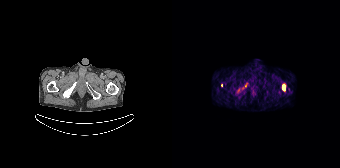
- Two-panel axial: CT | PSMA PET, [68Ga]Ga-PSMA-11 tracer
- slice position z = -908 mm
Findings: Coordinates are pixels of the whole 340×168 image, on the PET (right) panel. PSMA-avid tumor lesion bounding box (x0,y0,x1,y1): [282,84,285,90]. Small PSMA-avid focus (2 to 4 PET voxels across) near (center x, center y): (221, 85).